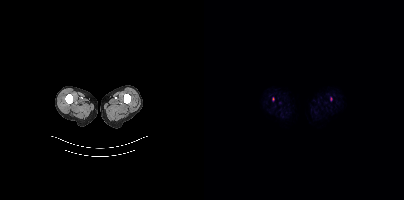
Coordinates are pixels of the whole 404×200 image, on the PET (right) panel. (showing 1 of 2 foci) Small PSMA-avid focus (2 to 4 PET voxels across) near (center x, center y): (273, 98).
modality: PSMA PET/CT | tracer: 18F-PSMA | view: axial | PET matrix: 200×200